Left: CT. Right: PSMA PET, same axial level, [18F]PSMA-1007 tracer. Acquired on Siemens Biograph mCT Flow 20. Slice position z = -1470 mm.
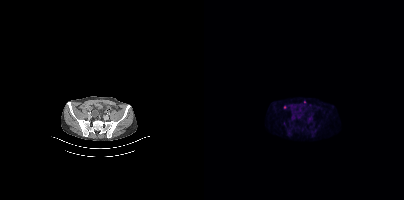
Coordinates are pixels of the whole 404×200 image, on the PET (right) panel. Small PSMA-avid focus (2 to 4 PET voxels across) near (center x, center y): (304, 101).